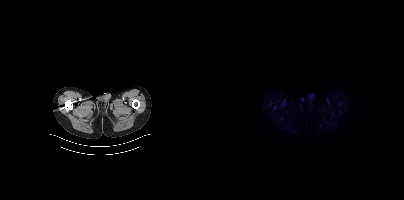
No tumor lesions annotated on this slice.